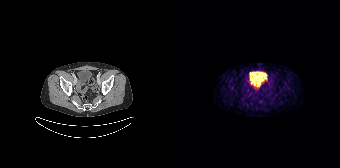
{"modality":"PSMA PET/CT","view":"axial","tracer":"[68Ga]Ga-PSMA-11","image_size":[340,168],"boxes_on":"pet_panel","coord_format":"x0,y0,x1,y1","psma_avid_lesions":false}